Technique: Left: CT. Right: PSMA PET, same axial level, 18F tracer.
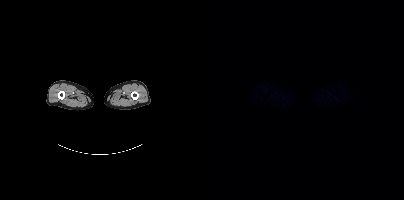
Findings: No tumor lesions annotated on this slice.